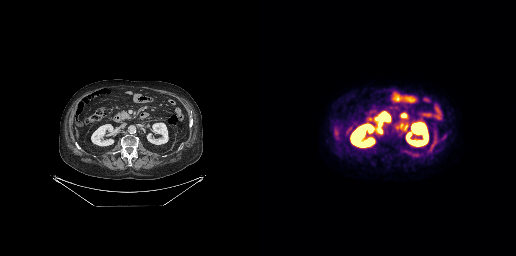
No PSMA-avid tumor lesions on this slice.